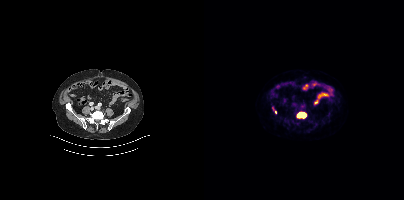
modality: PSMA PET/CT | tracer: [18F]PSMA-1007 | view: axial
Coordinates are pixels of the whole 404×200 image, on the PET (right) panel. PSMA-avid tumor lesion bounding boxes (x1, y1, x2, y2): x1=297 y1=112 x2=306 y2=118; x1=272 y1=107 x2=276 y2=113.